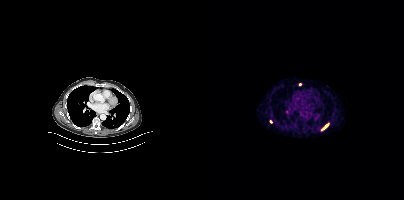
Coordinates are pixels of the whole 404×200 image, on the PET (right) panel. (showing 3 of 5 foci) PSMA-avid tumor lesion bounding box (x0, y0)-(x1, y1): (325, 123)-(328, 127). Small PSMA-avid foci (2 to 4 PET voxels across) near (center x, center y): (300, 84) / (270, 121).
modality: PSMA PET/CT | tracer: [68Ga]Ga-PSMA-11 | view: axial